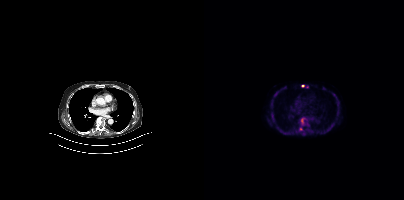
modality: PSMA PET/CT | tracer: 18F | view: axial | PET matrix: 200×200
Coordinates are pixels of the whole 404×200 image, on the PET (right) panel. (showing 3 of 4 foci) PSMA-avid tumor lesion bounding box (x0, y0)-(x1, y1): (300, 119)-(305, 125). Small PSMA-avid foci (2 to 4 PET voxels across) near (center x, center y): (300, 127); (303, 85).